modality: PSMA PET/CT | tracer: 18F-PSMA | view: axial | PET matrix: 200×200
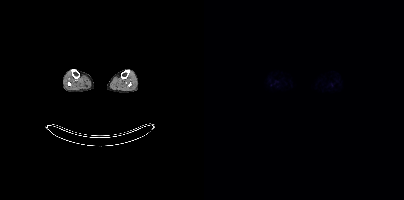
No PSMA-avid tumor lesions on this slice.